- Two-panel axial: CT | PSMA PET, 18F-PSMA tracer
- acquired on GE Discovery 690
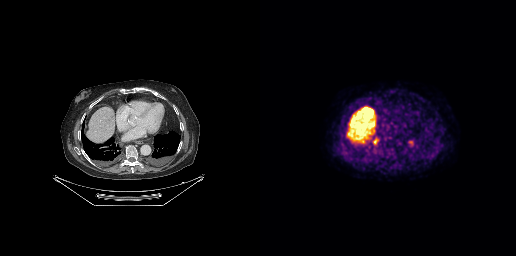
Findings: Coordinates are pixels of the whole 516×256 image, on the PET (right) panel. (showing 2 of 3 foci) PSMA-avid tumor lesion bounding box (x0, y0)-(x1, y1): (374, 139)-(377, 143). Small PSMA-avid focus (2 to 4 PET voxels across) near (center x, center y): (410, 142).